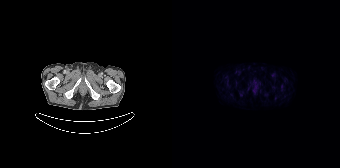
Technique: Left: CT. Right: PSMA PET, same axial level, 18F tracer. PET matrix 168×168, 4.1 mm in-plane voxel size.
Findings: Negative for PSMA-avid disease on this slice.